Paired axial CT (left) and PSMA PET (right), 18F tracer. Slice position z = 224 mm. PET matrix 200×200, 4.1 mm in-plane voxel size.
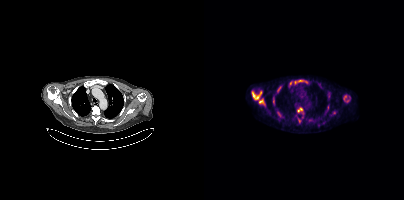
Coordinates are pixels of the whole 404×200 image, on the PET (right) panel. (showing 9 of 11 foci) PSMA-avid tumor lesion bounding boxes (x0,y0,x1,y1): [252,91,261,99]; [295,80,306,83]; [297,107,302,112]; [259,99,264,104]; [344,95,346,99]. Small PSMA-avid foci (2 to 4 PET voxels across) near (center x, center y): (280, 87); (273, 98); (299, 121); (347, 100).